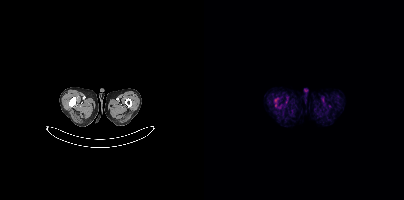
Only PSMA-avid lesion pieces thinner than 2 PET voxels on this slice (not listed).